modality: PSMA PET/CT | tracer: 18F-PSMA | view: axial | PET matrix: 200×200
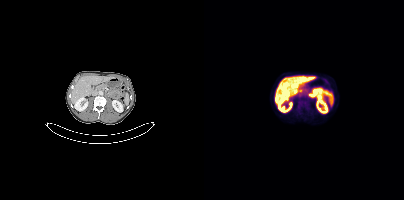
Negative for PSMA-avid disease on this slice.